- Paired axial CT (left) and PSMA PET (right), 68Ga tracer
- acquired on GE Discovery 690
- PET matrix 256×256, 2.7 mm in-plane voxel size
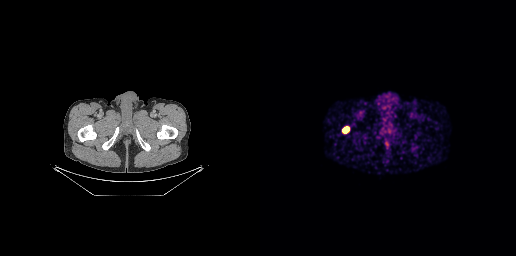
Findings: Coordinates are pixels of the whole 516×256 image, on the PET (right) panel. PSMA-avid tumor lesion bounding box (x1, y1, x2, y2): x1=342 y1=127 x2=349 y2=133.